Paired axial CT (left) and PSMA PET (right), 18F tracer. Acquired on Siemens Biograph mCT Flow 20. PET matrix 200×200, 4.1 mm in-plane voxel size. The head region is masked for de-identification.
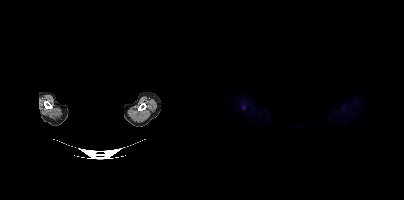
Coordinates are pixels of the whole 404×200 image, on the PET (right) panel. Small PSMA-avid focus (2 to 4 PET voxels across) near (center x, center y): (243, 106).